Technique: Two-panel axial: CT | PSMA PET, 18F-PSMA tracer. acquired on Siemens Biograph mCT Flow 20. slice position z = -514 mm.
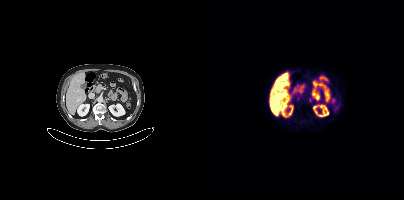
Findings: Coordinates are pixels of the whole 404×200 image, on the PET (right) panel. PSMA-avid tumor lesion bounding boxes (x1, y1, x2, y2): x1=308 y1=97 x2=313 y2=102 | x1=296 y1=97 x2=300 y2=100.